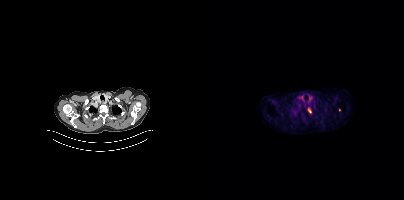
Coordinates are pixels of the whole 404×200 image, on the PET (right) panel. PSMA-avid tumor lesion bounding box (x1, y1, x2, y2): x1=307 y1=107 x2=311 y2=113. Small PSMA-avid focus (2 to 4 PET voxels across) near (center x, center y): (339, 109). Left: CT. Right: PSMA PET, same axial level, 18F tracer.